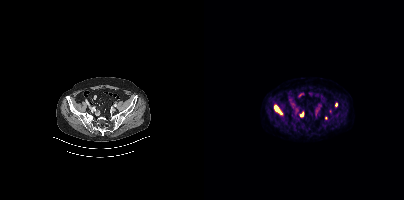
Coordinates are pixels of the whole 404×200 image, on the PET (right) panel. (showing 3 of 4 foci) PSMA-avid tumor lesion bounding boxes (x0, y0)-(x1, y1): (274, 105)-(281, 113); (300, 112)-(303, 116). Small PSMA-avid focus (2 to 4 PET voxels across) near (center x, center y): (336, 104).